Technique: Left: CT. Right: PSMA PET, same axial level, 18F tracer. slice position z = -153 mm.
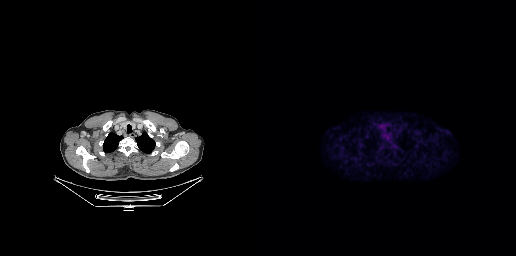
Findings: No tumor lesions annotated on this slice.